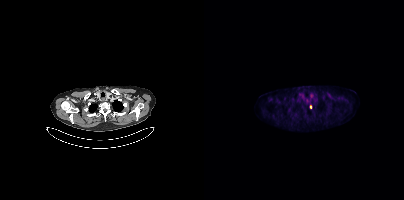
Left: CT. Right: PSMA PET, same axial level, [18F]PSMA-1007 tracer. Acquired on Siemens Biograph mCT Flow 20. PET matrix 200×200, 4.1 mm in-plane voxel size. Coordinates are pixels of the whole 404×200 image, on the PET (right) panel. Small PSMA-avid focus (2 to 4 PET voxels across) near (center x, center y): (310, 106).